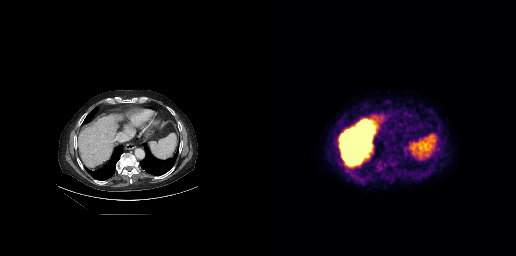
Findings: Coordinates are pixels of the whole 516×256 image, on the PET (right) panel. Small PSMA-avid focus (2 to 4 PET voxels across) near (center x, center y): (384, 162).
Technique: Paired axial CT (left) and PSMA PET (right), [18F]PSMA-1007 tracer. acquired on GE Discovery 690. slice 167 of 263. PET matrix 256×256, 2.7 mm in-plane voxel size.